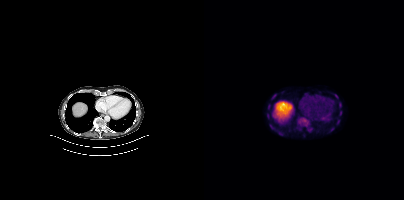
Paired axial CT (left) and PSMA PET (right), 18F tracer. Slice 233 of 401. PET matrix 200×200, 4.1 mm in-plane voxel size.
Coordinates are pixels of the whole 404×200 image, on the PET (right) panel. PSMA-avid tumor lesion bounding boxes:
| # | x0 | y0 | x1 | y1 |
|---|---|---|---|---|
| 1 | 339 | 102 | 341 | 107 |
| 2 | 272 | 94 | 275 | 98 |
| 3 | 268 | 104 | 270 | 109 |
| 4 | 339 | 111 | 341 | 115 |
Small PSMA-avid focus (2 to 4 PET voxels across) near (center x, center y): (271, 127).